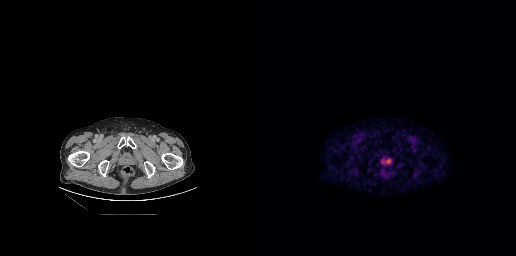
{"modality":"PSMA PET/CT","view":"axial","tracer":"18F-PSMA","image_size":[516,256],"boxes_on":"pet_panel","coord_format":"x0,y0,x1,y1","lesion_bboxes":[[381,158,391,163]]}